modality: PSMA PET/CT | tracer: 18F | view: axial
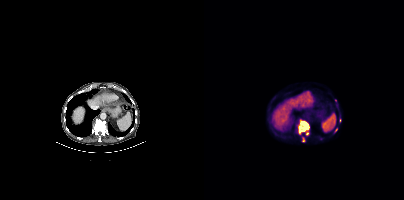
Coordinates are pixels of the whole 404×200 image, on the PET (right) panel. (showing 5 of 6 foci) PSMA-avid tumor lesion bounding box (x1, y1, x2, y2): x1=298 y1=120 x2=308 y2=134. Small PSMA-avid foci (2 to 4 PET voxels across) near (center x, center y): (307, 133) | (303, 139) | (336, 130) | (335, 100).